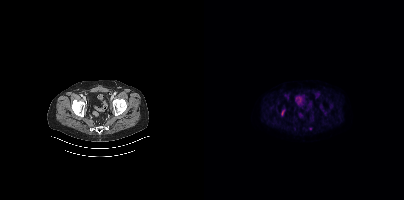
{"modality":"PSMA PET/CT","view":"axial","tracer":"18F-PSMA","image_size":[404,200],"boxes_on":"pet_panel","coord_format":"x0,y0,x1,y1","lesion_bboxes":[[281,110,284,115]],"small_foci_centers":[[310,128]]}